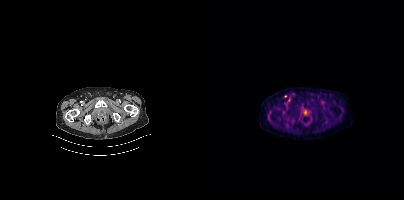
Coordinates are pixels of the whole 404×200 image, on the PET (right) panel. (showing 1 of 2 foci) Small PSMA-avid focus (2 to 4 PET voxels across) near (center x, center y): (285, 96).